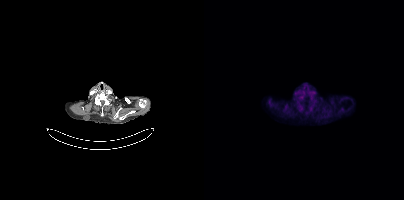
{"modality":"PSMA PET/CT","view":"axial","tracer":"18F-PSMA","image_size":[404,200],"boxes_on":"pet_panel","coord_format":"x0,y0,x1,y1","psma_avid_lesions":false}